modality: PSMA PET/CT | tracer: 18F | view: axial
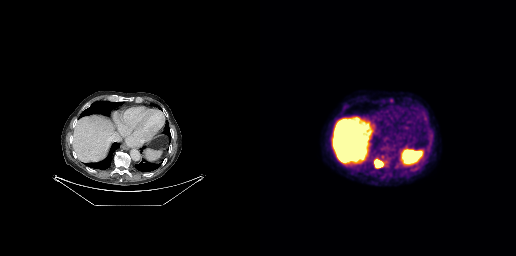
Coordinates are pixels of the whole 516×256 image, on the PET (right) panel. PSMA-avid tumor lesion bounding box (x0, y0)-(x1, y1): (374, 159)-(383, 167).